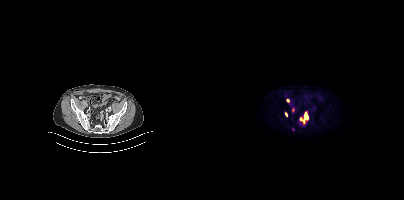
Coordinates are pixels of the whole 404×200 image, on the PET (right) panel. PSMA-avid tumor lesion bounding boxes (x1, y1, x2, y2): x1=299 y1=112 x2=308 y2=124; x1=286 y1=98 x2=289 y2=102; x1=285 y1=112 x2=287 y2=116. Small PSMA-avid foci (2 to 4 PET voxels across) near (center x, center y): (292, 109); (292, 129).